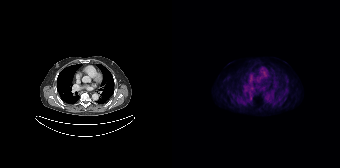
Paired axial CT (left) and PSMA PET (right), [18F]PSMA-1007 tracer. PET matrix 168×168, 4.1 mm in-plane voxel size. Negative for PSMA-avid disease on this slice.